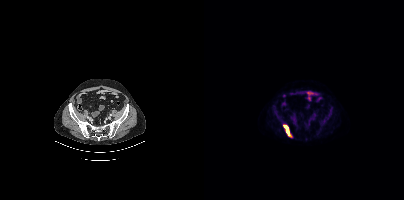
{"modality":"PSMA PET/CT","view":"axial","tracer":"[18F]PSMA-1007","image_size":[404,200],"boxes_on":"pet_panel","coord_format":"x0,y0,x1,y1","lesion_bboxes":[[283,124,291,136]]}